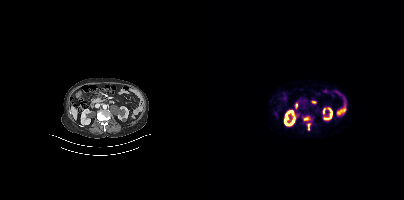
Coordinates are pixels of the whole 404×200 image, on the PET (right) panel. PSMA-avid tumor lesion bounding boxes (x0,y0,x1,y1): [307,123,310,129] [304,117,310,120].